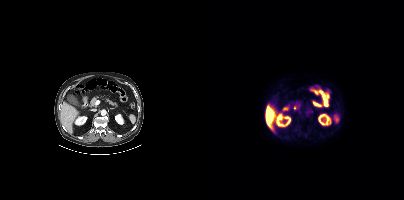
Two-panel axial: CT | PSMA PET, 18F-PSMA tracer. Acquired on Siemens Biograph mCT Flow 20. Slice position z = -696 mm. PET matrix 200×200, 4.1 mm in-plane voxel size. This slice has no annotated PSMA-avid lesion.